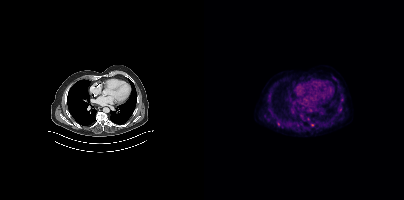
{"modality":"PSMA PET/CT","view":"axial","tracer":"[18F]PSMA-1007","image_size":[404,200],"boxes_on":"pet_panel","coord_format":"x0,y0,x1,y1","partial":true,"lesion_bboxes":[],"small_foci_centers":[[278,123],[312,125],[308,118]]}